Technique: Paired axial CT (left) and PSMA PET (right), 18F tracer. acquired on Siemens Biograph mCT Flow 20. slice 148 of 385. PET matrix 200×200, 4.1 mm in-plane voxel size.
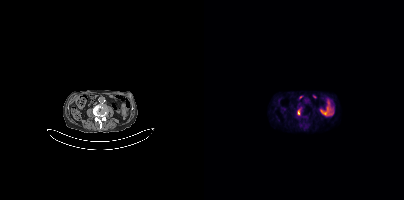
Findings: Coordinates are pixels of the whole 404×200 image, on the PET (right) panel. PSMA-avid tumor lesion bounding box (x0,y0,x1,y1): [297,109,300,115].